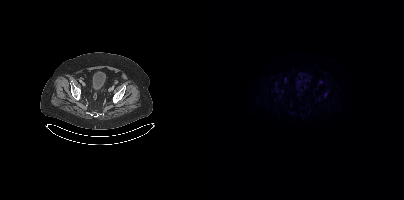
Coordinates are pixels of the whole 404×200 image, on the PET (right) panel. Small PSMA-avid focus (2 to 4 PET voxels across) near (center x, center y): (326, 94). Left: CT. Right: PSMA PET, same axial level, 18F-PSMA tracer. Acquired on Siemens Biograph mCT Flow 20. Slice 94 of 446.